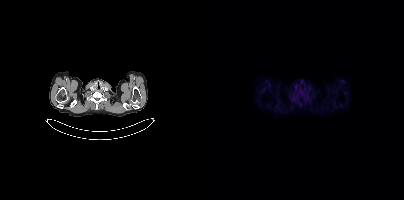
Negative for PSMA-avid disease on this slice.